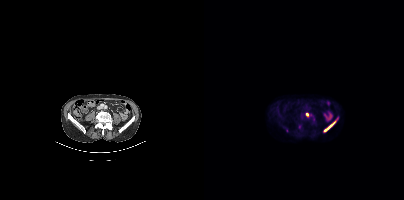
Coordinates are pixels of the whole 404×200 image, on the PET (right) panel. PSMA-avid tumor lesion bounding boxes (x0, y0)-(x1, y1): (324, 124)-(333, 131); (306, 113)-(311, 116); (334, 118)-(337, 122).